- Two-panel axial: CT | PSMA PET, 18F-PSMA tracer
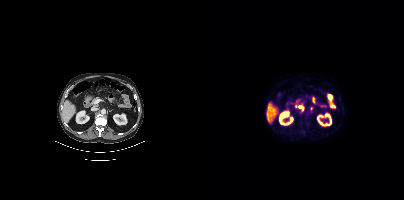
Findings: Coordinates are pixels of the whole 404×200 image, on the PET (right) panel. PSMA-avid tumor lesion bounding box (x1, y1, x2, y2): x1=299 y1=106 x2=303 y2=110.